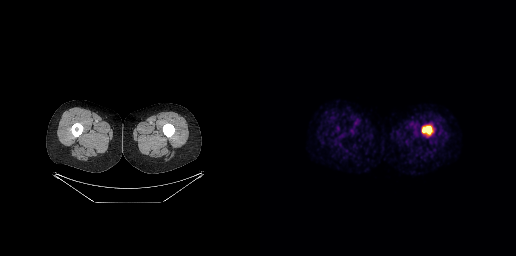
Coordinates are pixels of the whole 516×256 image, on the PET (right) panel. PSMA-avid tumor lesion bounding box (x0, y0)-(x1, y1): (422, 126)-(431, 134).